modality: PSMA PET/CT | tracer: 18F | view: axial | PET matrix: 256×256
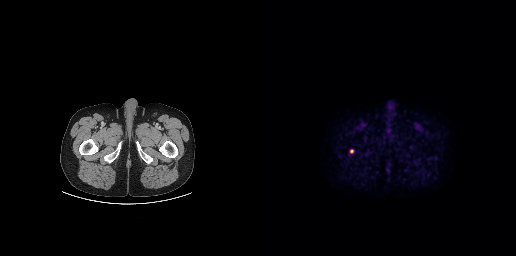
Coordinates are pixels of the whole 516×256 image, on the PET (right) panel. PSMA-avid tumor lesion bounding box (x1, y1, x2, y2): x1=350 y1=149 x2=353 y2=153.